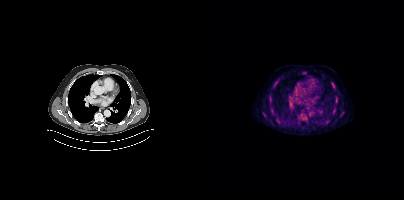
{"modality":"PSMA PET/CT","view":"axial","tracer":"[18F]PSMA-1007","image_size":[404,200],"boxes_on":"pet_panel","coord_format":"x0,y0,x1,y1","lesion_bboxes":[],"small_foci_centers":[[336,98],[275,84],[332,83]]}